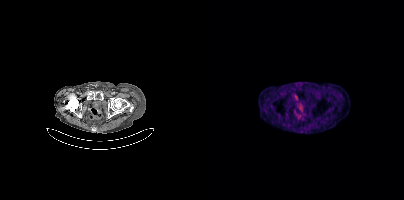
{"modality":"PSMA PET/CT","view":"axial","tracer":"68Ga-PSMA","image_size":[404,200],"boxes_on":"pet_panel","coord_format":"x0,y0,x1,y1","lesion_bboxes":[[294,95,298,100],[298,105,302,110]]}